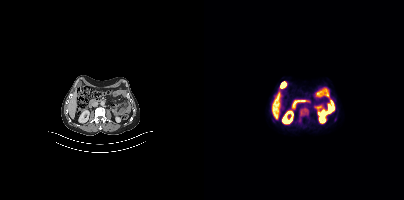
{"modality":"PSMA PET/CT","view":"axial","tracer":"18F-PSMA","image_size":[404,200],"boxes_on":"pet_panel","coord_format":"x0,y0,x1,y1","lesion_bboxes":[[300,108,307,115]]}